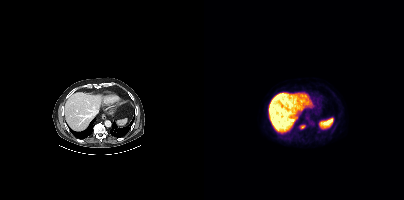
Coordinates are pixels of the whole 404×200 image, on the PET (right) panel. Small PSMA-avid focus (2 to 4 PET voxels across) near (center x, center y): (302, 126).